modality: PSMA PET/CT | tracer: [18F]PSMA-1007 | view: axial
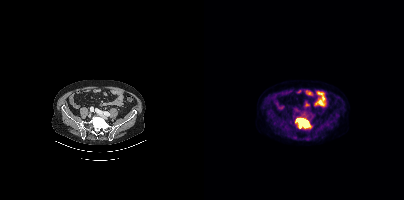
Coordinates are pixels of the whole 404×200 image, on the PET (right) panel. PSMA-avid tumor lesion bounding box (x0,y0,x1,y1): [295,118,310,128].